redaction: head region blacked out before release | modality: PSMA PET/CT | tracer: [18F]PSMA-1007 | view: axial
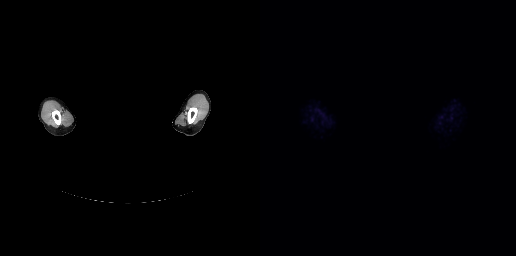
No PSMA-avid tumor lesions on this slice.